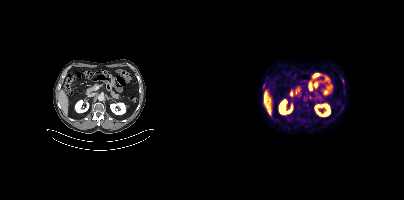
Coordinates are pixels of the whole 404×200 image, on the PET (right) panel. PSMA-avid tumor lesion bounding box (x1, y1, x2, y2): x1=342 y1=78 x2=344 y2=82.